Left: CT. Right: PSMA PET, same axial level, 18F tracer. Slice position z = 232 mm. PET matrix 200×200, 4.1 mm in-plane voxel size.
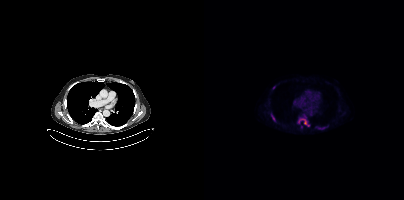
Coordinates are pixels of the whole 404×200 image, on the PET (right) panel. PSMA-avid tumor lesion bounding boxes (x0, y0)-(x1, y1): (298, 118)-(309, 126) / (316, 125)-(328, 129) / (271, 113)-(275, 121). Small PSMA-avid focus (2 to 4 PET voxels across) near (center x, center y): (273, 87).